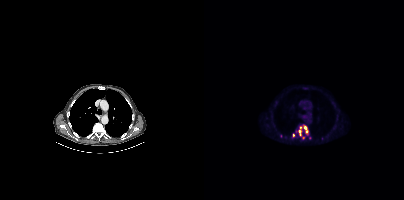
Coordinates are pixels of the whole 404×200 image, on the PET (right) panel. PSMA-avid tumor lesion bounding boxes (partial; 2 more foci not listed):
| # | x0 | y0 | x1 | y1 |
|---|---|---|---|---|
| 1 | 298 | 130 | 304 | 139 |
Small PSMA-avid foci (2 to 4 PET voxels across) near (center x, center y): (304, 127); (300, 127); (307, 132); (281, 136).
Left: CT. Right: PSMA PET, same axial level, 18F-PSMA tracer. Slice 308 of 435.